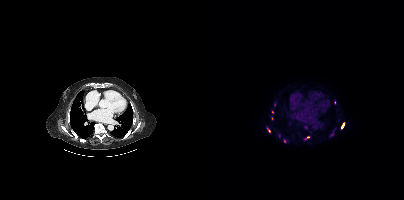
{"image_size":[404,200],"boxes_on":"pet_panel","coord_format":"x0,y0,x1,y1","partial":true,"lesion_bboxes":[[304,136,309,139],[341,123,344,128],[267,127,270,132]],"small_foci_centers":[[284,140],[272,118],[272,112]],"modality":"PSMA PET/CT","view":"axial","tracer":"18F-PSMA"}